modality: PSMA PET/CT | tracer: [18F]PSMA-1007 | view: axial | PET matrix: 200×200
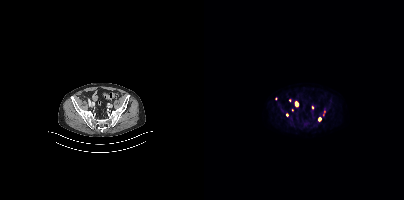
Coordinates are pixels of the whole 404×200 image, on the PET (right) panel. (showing 4 of 6 foci) PSMA-avid tumor lesion bounding box (x1, y1, x2, y2): x1=323 y1=111 x2=325 y2=115. Small PSMA-avid foci (2 to 4 PET voxels across) near (center x, center y): (286, 114); (292, 109); (319, 118).